- Paired axial CT (left) and PSMA PET (right), [18F]PSMA-1007 tracer
- acquired on Siemens Biograph mCT Flow 20
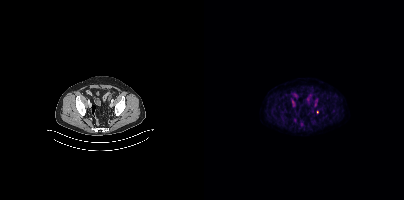
Findings: Coordinates are pixels of the whole 404×200 image, on the PET (right) panel. Small PSMA-avid foci (2 to 4 PET voxels across) near (center x, center y): (294, 120) | (317, 112).